modality: PSMA PET/CT | tracer: 18F | view: axial | PET matrix: 256×256
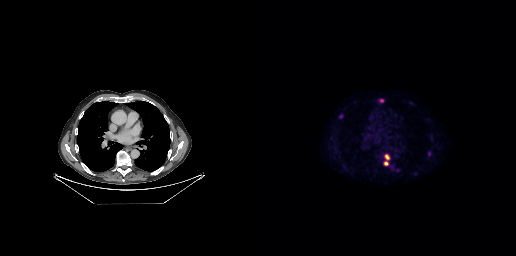
Coordinates are pixels of the whole 516×256 image, on the PET (right) panel. (showing 3 of 4 foci) PSMA-avid tumor lesion bounding box (x0, y0)-(x1, y1): (383, 154)-(389, 165). Small PSMA-avid foci (2 to 4 PET voxels across) near (center x, center y): (340, 116) | (381, 100).